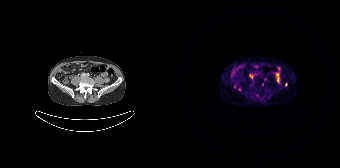
{"image_size":[340,168],"boxes_on":"pet_panel","coord_format":"x0,y0,x1,y1","partial":true,"lesion_bboxes":[],"small_foci_centers":[[239,89]],"modality":"PSMA PET/CT","view":"axial","tracer":"68Ga"}